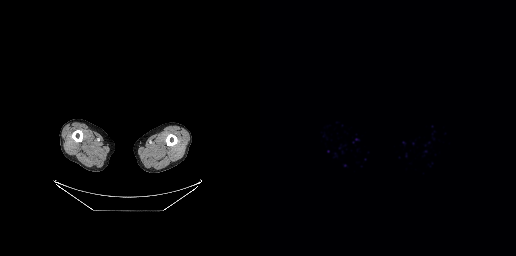
modality: PSMA PET/CT | tracer: [68Ga]Ga-PSMA-11 | view: axial
No tumor lesions annotated on this slice.